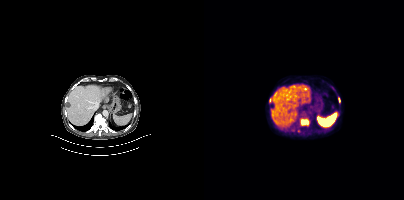
Left: CT. Right: PSMA PET, same axial level, 18F-PSMA tracer. PET matrix 200×200, 4.1 mm in-plane voxel size. Coordinates are pixels of the whole 404×200 image, on the PET (right) panel. (showing 2 of 4 foci) PSMA-avid tumor lesion bounding box (x1, y1, x2, y2): x1=301 y1=119 x2=308 y2=125. Small PSMA-avid focus (2 to 4 PET voxels across) near (center x, center y): (270, 99).